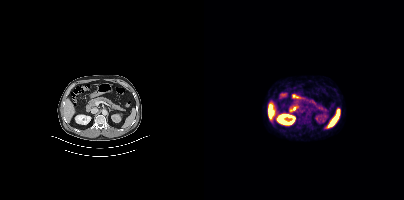
{"image_size":[404,200],"boxes_on":"pet_panel","coord_format":"x0,y0,x1,y1","psma_avid_lesions":false,"modality":"PSMA PET/CT","view":"axial","tracer":"18F-PSMA"}